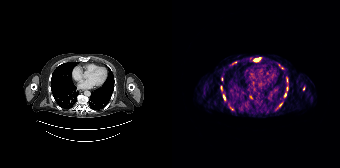
Coordinates are pixels of the whole 340×168 image, on the PET (right) panel. (showing 5 of 11 foci) PSMA-avid tumor lesion bounding boxes (x1, y1, x2, y2): x1=254 y1=58 x2=260 y2=61 / x1=220 y1=86 x2=222 y2=91 / x1=223 y1=96 x2=225 y2=100. Small PSMA-avid foci (2 to 4 PET voxels across) near (center x, center y): (303, 88) / (281, 104).